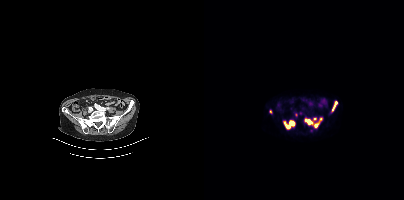
Findings: Coordinates are pixels of the whole 404×200 image, on the PET (right) panel. PSMA-avid tumor lesion bounding boxes (x0, y0)-(x1, y1): (304, 118)-(321, 127); (284, 120)-(294, 128); (332, 101)-(337, 111). Small PSMA-avid foci (2 to 4 PET voxels across) near (center x, center y): (296, 114); (270, 111).
Technique: Left: CT. Right: PSMA PET, same axial level, [68Ga]Ga-PSMA-11 tracer. slice 113 of 409.